- Left: CT. Right: PSMA PET, same axial level, [18F]PSMA-1007 tracer
- PET matrix 200×200, 4.1 mm in-plane voxel size
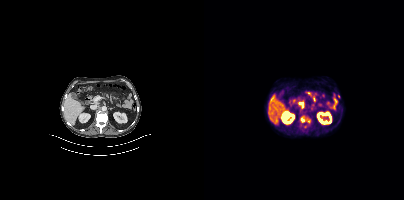
Findings: Coordinates are pixels of the whole 404×200 image, on the PET (right) panel. PSMA-avid tumor lesion bounding box (x1, y1, x2, y2): x1=300 y1=115 x2=310 y2=123. Small PSMA-avid focus (2 to 4 PET voxels across) near (center x, center y): (305, 126).